modality: PSMA PET/CT | tracer: 18F | view: axial | PET matrix: 200×200
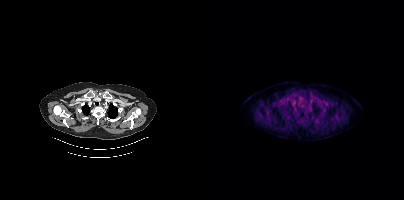
No PSMA-avid tumor lesions on this slice.